- Paired axial CT (left) and PSMA PET (right), 18F tracer
- PET matrix 200×200, 4.1 mm in-plane voxel size
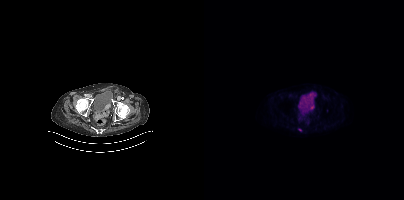
Findings: Coordinates are pixels of the whole 404×200 image, on the PET (right) panel. (showing 2 of 3 foci) Small PSMA-avid foci (2 to 4 PET voxels across) near (center x, center y): (327, 110); (299, 130).